- Paired axial CT (left) and PSMA PET (right), [18F]PSMA-1007 tracer
- acquired on Siemens Biograph mCT Flow 20
- PET matrix 200×200, 4.1 mm in-plane voxel size
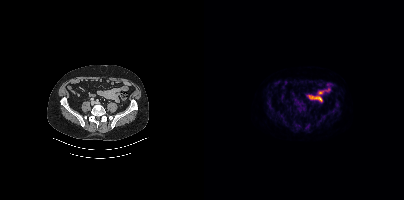
Findings: Coordinates are pixels of the whole 404×200 image, on the PET (right) panel. (showing 5 of 6 foci) PSMA-avid tumor lesion bounding boxes (x0, y0)-(x1, y1): (296, 103)-(305, 112) / (266, 98)-(271, 107) / (327, 110)-(331, 114). Small PSMA-avid foci (2 to 4 PET voxels across) near (center x, center y): (337, 105) / (334, 110).